modality: PSMA PET/CT | tracer: 18F | view: axial
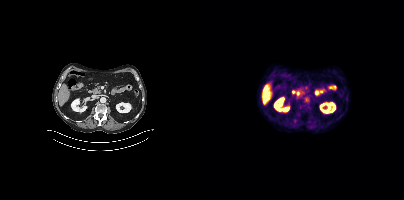
Negative for PSMA-avid disease on this slice.